Paired axial CT (left) and PSMA PET (right), [68Ga]Ga-PSMA-11 tracer.
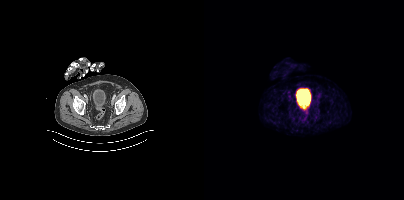
No tumor lesions annotated on this slice.